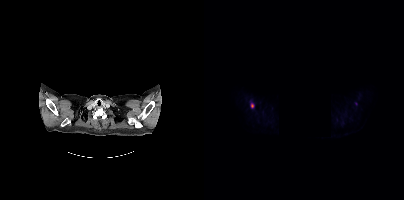
de-identification: region blacked out before release | modality: PSMA PET/CT | tracer: 18F | view: axial
Coordinates are pixels of the whole 404×200 image, on the PET (right) panel. PSMA-avid tumor lesion bounding box (x0,y0,x1,y1): [251,103,253,107].